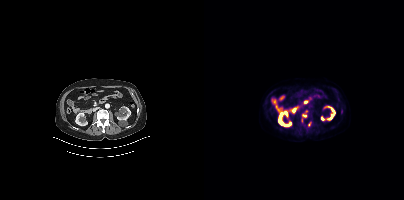
Technique: Paired axial CT (left) and PSMA PET (right), 18F tracer. acquired on Siemens Biograph mCT Flow 20. slice position z = -1303 mm.
Findings: Coordinates are pixels of the whole 404×200 image, on the PET (right) panel. PSMA-avid tumor lesion bounding boxes (x1, y1, x2, y2): x1=301 y1=110 x2=308 y2=122 / x1=308 y1=122 x2=310 y2=127.